Paired axial CT (left) and PSMA PET (right), 18F-PSMA tracer. Slice position z = -1095 mm. PET matrix 200×200, 4.1 mm in-plane voxel size.
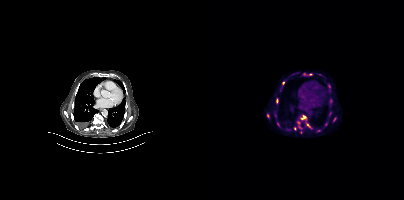
Coordinates are pixels of the whole 404×200 image, on the PET (right) panel. PSMA-avid tumor lesion bounding boxes (partial; 4 more foci not listed):
| # | x0 | y0 | x1 | y1 |
|---|---|---|---|---|
| 1 | 305 | 123 | 312 | 129 |
| 2 | 300 | 115 | 306 | 120 |
| 3 | 303 | 73 | 310 | 75 |
| 4 | 276 | 98 | 278 | 103 |
| 5 | 267 | 114 | 269 | 118 |
| 6 | 282 | 81 | 284 | 85 |
| 7 | 333 | 117 | 336 | 121 |
| 8 | 329 | 87 | 330 | 91 |
Small PSMA-avid foci (2 to 4 PET voxels across) near (center x, center y): (330, 113); (298, 122); (300, 127); (295, 128); (278, 124); (318, 130).